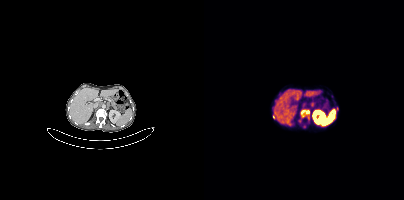
{"image_size":[404,200],"boxes_on":"pet_panel","coord_format":"x0,y0,x1,y1","partial":true,"lesion_bboxes":[[301,110,309,117]],"small_foci_centers":[[337,108],[273,117],[299,120]],"modality":"PSMA PET/CT","view":"axial","tracer":"68Ga-PSMA"}